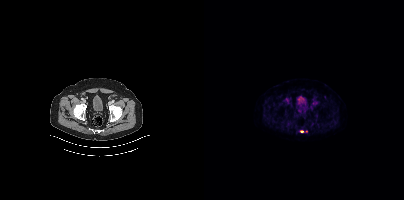
- Left: CT. Right: PSMA PET, same axial level, [18F]PSMA-1007 tracer
- acquired on Siemens Biograph mCT Flow 20
- slice 96 of 405
Findings: Coordinates are pixels of the whole 404×200 image, on the PET (right) panel. Small PSMA-avid focus (2 to 4 PET voxels across) near (center x, center y): (301, 131).